Two-panel axial: CT | PSMA PET, [18F]PSMA-1007 tracer.
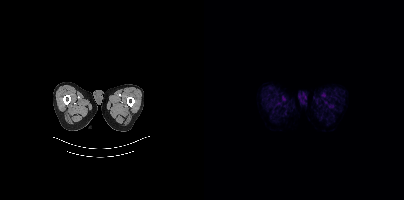
No PSMA-avid tumor lesions on this slice.